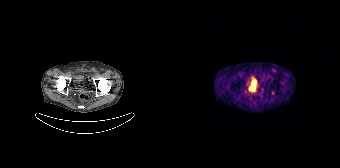
Coordinates are pixels of the whole 340×168 image, on the PET (right) panel. Small PSMA-avid focus (2 to 4 PET voxels across) near (center x, center y): (273, 92).